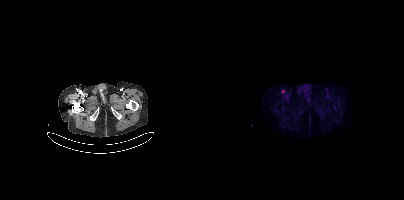
Coordinates are pixels of the whole 404×200 image, on the PET (right) panel. Small PSMA-avid focus (2 to 4 PET voxels across) near (center x, center y): (282, 91).